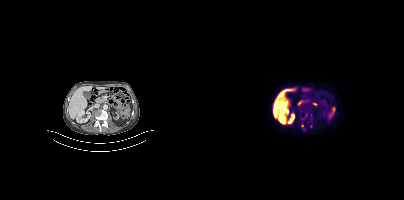
Two-panel axial: CT | PSMA PET, 18F-PSMA tracer. Acquired on Siemens Biograph mCT Flow 20. PET matrix 200×200, 4.1 mm in-plane voxel size. Coordinates are pixels of the whole 404×200 image, on the PET (right) panel. (showing 2 of 5 foci) Small PSMA-avid foci (2 to 4 PET voxels across) near (center x, center y): (305, 115) / (302, 118).